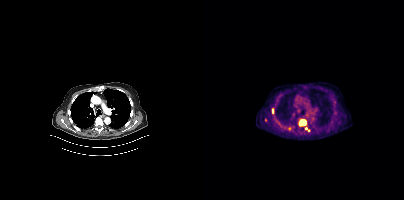
Technique: Two-panel axial: CT | PSMA PET, 18F tracer. slice position z = -1002 mm.
Findings: Coordinates are pixels of the whole 404×200 image, on the PET (right) panel. (showing 4 of 5 foci) PSMA-avid tumor lesion bounding box (x0, y0)-(x1, y1): (300, 119)-(306, 125). Small PSMA-avid foci (2 to 4 PET voxels across) near (center x, center y): (272, 111) | (305, 128) | (265, 119).